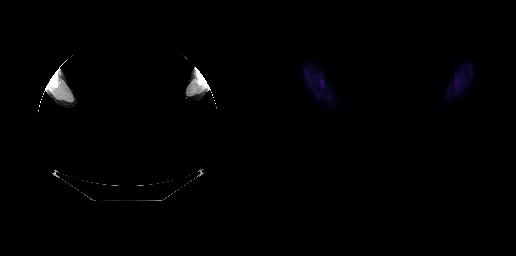
Technique: Paired axial CT (left) and PSMA PET (right), 18F-PSMA tracer. slice position z = -31 mm. PET matrix 256×256, 2.7 mm in-plane voxel size.
Note: A rectangle over the head was blacked out to remove identifiable facial features.
Findings: Negative for PSMA-avid disease on this slice.